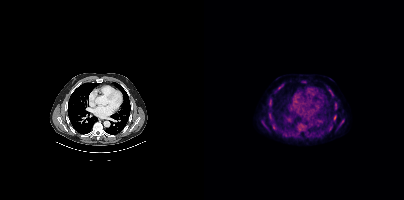
Findings: Coordinates are pixels of the whole 404×200 image, on the PET (right) panel. (showing 9 of 10 foci) PSMA-avid tumor lesion bounding boxes (x0, y0)-(x1, y1): (339, 119)-(344, 126) | (278, 85)-(282, 88) | (334, 116)-(336, 120) | (264, 124)-(267, 128). Small PSMA-avid foci (2 to 4 PET voxels across) near (center x, center y): (273, 126) | (335, 103) | (304, 81) | (332, 94) | (269, 113).
Technique: Paired axial CT (left) and PSMA PET (right), [18F]PSMA-1007 tracer. slice 288 of 438. PET matrix 200×200, 4.1 mm in-plane voxel size.